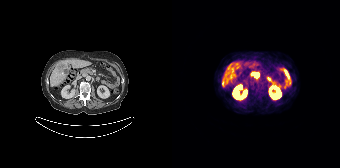
Coordinates are pixels of the whole 340×168 image, on the PET (right) panel. Small PSMA-avid foci (2 to 4 PET voxels across) near (center x, center y): (226, 72) | (256, 75) | (232, 69) | (223, 84). Left: CT. Right: PSMA PET, same axial level, 68Ga-PSMA tracer. Slice position z = -470 mm. PET matrix 168×168, 4.1 mm in-plane voxel size.